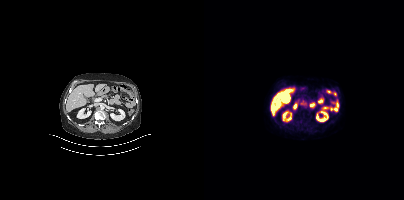
{"image_size":[404,200],"boxes_on":"pet_panel","coord_format":"x0,y0,x1,y1","psma_avid_lesions":false,"modality":"PSMA PET/CT","view":"axial","tracer":"[18F]PSMA-1007"}